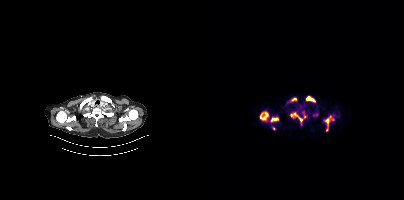
{"modality":"PSMA PET/CT","view":"axial","tracer":"68Ga","image_size":[404,200],"boxes_on":"pet_panel","coord_format":"x0,y0,x1,y1","lesion_bboxes":[[260,112,268,120],[324,116,333,130],[290,112,302,122],[306,96,315,102],[271,117,278,121],[288,97,296,102],[313,112,318,116]],"small_foci_centers":[[273,127],[305,116]]}